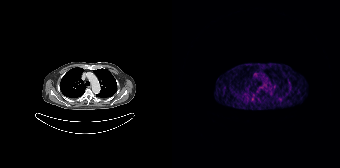
{"image_size":[340,168],"boxes_on":"pet_panel","coord_format":"x0,y0,x1,y1","lesion_bboxes":[],"small_foci_centers":[[280,99]],"modality":"PSMA PET/CT","view":"axial","tracer":"68Ga-PSMA"}